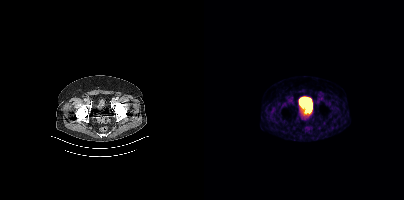
{"modality":"PSMA PET/CT","view":"axial","tracer":"68Ga-PSMA","image_size":[404,200],"boxes_on":"pet_panel","coord_format":"x0,y0,x1,y1","psma_avid_lesions":false}